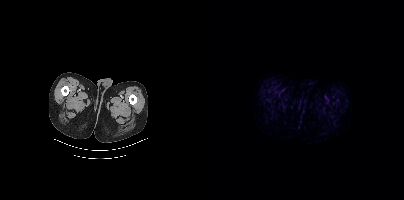
Paired axial CT (left) and PSMA PET (right), 18F-PSMA tracer. No tumor lesions annotated on this slice.